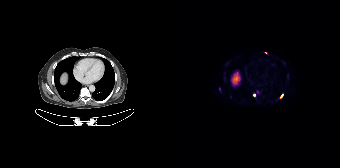
{"modality":"PSMA PET/CT","view":"axial","tracer":"18F-PSMA","image_size":[340,168],"boxes_on":"pet_panel","coord_format":"x0,y0,x1,y1","partial":true,"lesion_bboxes":[[219,87,220,91]],"small_foci_centers":[[281,95],[254,95],[265,52]]}